Left: CT. Right: PSMA PET, same axial level, [18F]PSMA-1007 tracer. Acquired on Siemens Biograph mCT Flow 20. Slice position z = -60 mm.
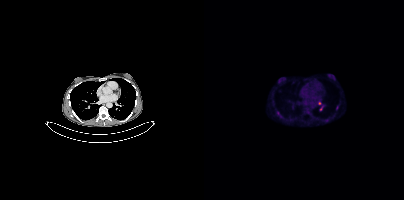
Coordinates are pixels of the whole 404×200 image, on the PET (right) panel. (showing 4 of 5 foci) PSMA-avid tumor lesion bounding box (x0, y0)-(x1, y1): (276, 111)-(280, 115). Small PSMA-avid foci (2 to 4 PET voxels across) near (center x, center y): (337, 107); (319, 103); (326, 120).